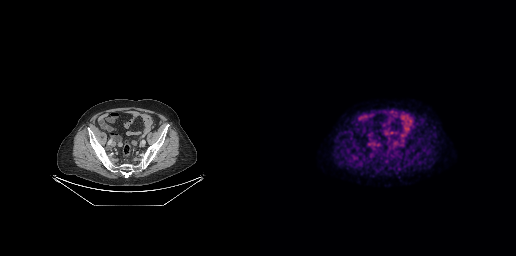
Paired axial CT (left) and PSMA PET (right), 18F tracer. Slice 76 of 263. Negative for PSMA-avid disease on this slice.